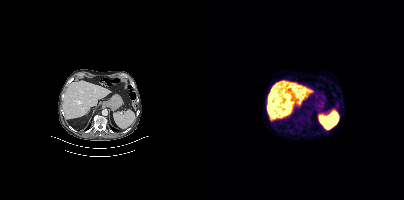
{"image_size":[404,200],"boxes_on":"pet_panel","coord_format":"x0,y0,x1,y1","psma_avid_lesions":false,"modality":"PSMA PET/CT","view":"axial","tracer":"18F-PSMA"}